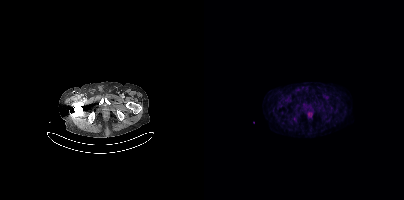
{"modality":"PSMA PET/CT","view":"axial","tracer":"18F-PSMA","image_size":[404,200],"boxes_on":"pet_panel","coord_format":"x0,y0,x1,y1","psma_avid_lesions":false}